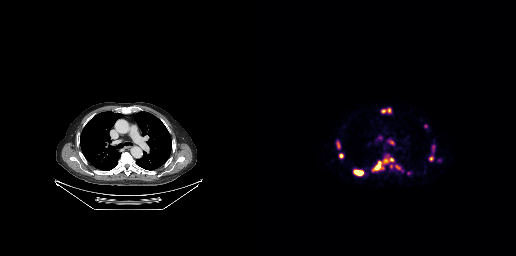
Findings: Coordinates are pixels of the whole 516×256 image, on the PET (right) panel. (showing 8 of 11 foci) PSMA-avid tumor lesion bounding boxes (x0, y0)-(x1, y1): (354, 170)-(363, 175); (374, 161)-(381, 169); (388, 140)-(394, 144); (395, 165)-(400, 169); (339, 154)-(343, 157). Small PSMA-avid foci (2 to 4 PET voxels across) near (center x, center y): (338, 144); (431, 158); (391, 159).
Technique: Paired axial CT (left) and PSMA PET (right), [68Ga]Ga-PSMA-11 tracer. PET matrix 256×256, 2.7 mm in-plane voxel size.